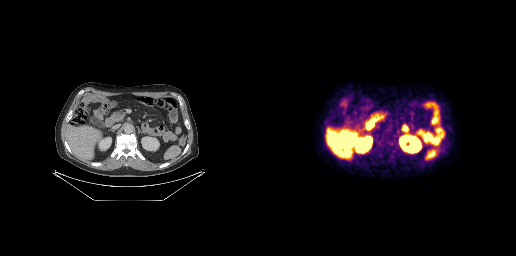
{"modality":"PSMA PET/CT","view":"axial","tracer":"18F","image_size":[516,256],"boxes_on":"pet_panel","coord_format":"x0,y0,x1,y1","psma_avid_lesions":false}